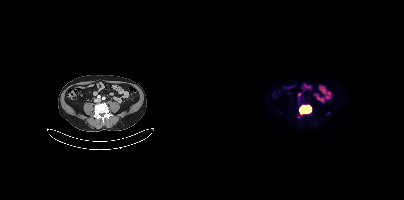
Findings: Coordinates are pixels of the whole 404×200 image, on the PET (right) panel. PSMA-avid tumor lesion bounding box (x0,y0,x1,y1): [299,105,311,114]. Small PSMA-avid foci (2 to 4 PET voxels across) near (center x, center y): (298, 99); (298, 117).
- Paired axial CT (left) and PSMA PET (right), 18F-PSMA tracer
- slice position z = -1331 mm
- PET matrix 200×200, 4.1 mm in-plane voxel size